Technique: Left: CT. Right: PSMA PET, same axial level, 68Ga tracer. slice 21 of 429.
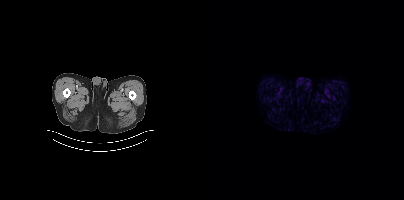
Findings: No PSMA-avid tumor lesions on this slice.